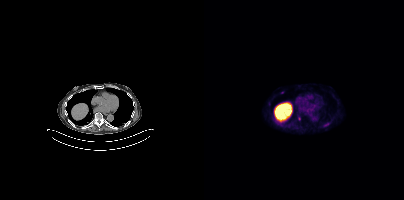
Two-panel axial: CT | PSMA PET, 18F-PSMA tracer. Slice position z = -604 mm. PET matrix 200×200, 4.1 mm in-plane voxel size. Only PSMA-avid lesion pieces thinner than 2 PET voxels on this slice (not listed).